Technique: Left: CT. Right: PSMA PET, same axial level, [68Ga]Ga-PSMA-11 tracer. slice 387 of 444. PET matrix 200×200, 4.1 mm in-plane voxel size.
Note: Head region blanked for anonymization (face removed).
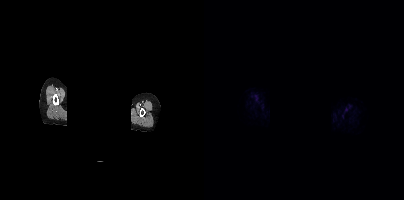
Findings: This slice has no annotated PSMA-avid lesion.